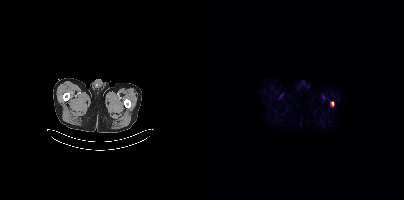
modality: PSMA PET/CT | tracer: 18F | view: axial | PET matrix: 200×200
Coordinates are pixels of the whole 404×200 image, on the PET (right) panel. PSMA-avid tumor lesion bounding box (x0, y0)-(x1, y1): (331, 101)-(333, 106).